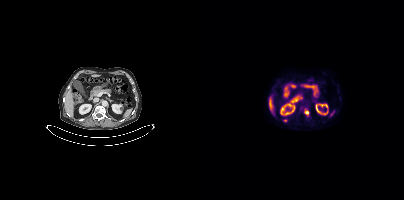
Coordinates are pixels of the whole 404×200 image, on the PET (right) panel. PSMA-avid tumor lesion bounding boxes (x0,y0,x1,y1): [305,110,309,116], [283,119,287,121].